Two-panel axial: CT | PSMA PET, [68Ga]Ga-PSMA-11 tracer. Any black rectangle over the head is a privacy mask, not anatomy.
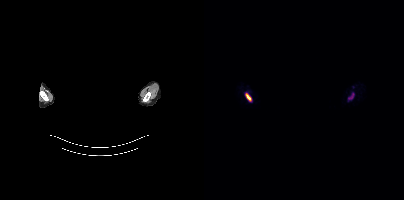
Coordinates are pixels of the whole 404×200 image, on the PET (right) panel. PSMA-avid tumor lesion bounding boxes (x0, y0)-(x1, y1): (245, 93)-(251, 101) / (348, 95)-(353, 99).